- Left: CT. Right: PSMA PET, same axial level, 18F-PSMA tracer
- slice position z = -154 mm
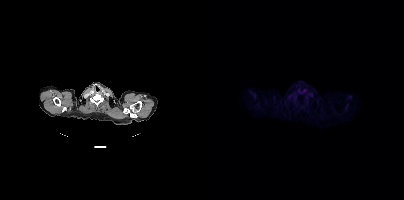
Findings: No tumor lesions annotated on this slice.